- Two-panel axial: CT | PSMA PET, 18F tracer
- PET matrix 200×200, 4.1 mm in-plane voxel size
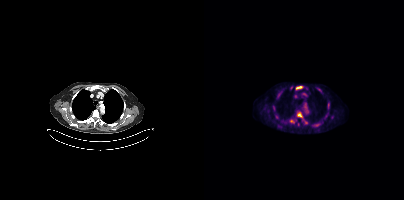
Findings: Coordinates are pixels of the whole 404×200 image, on the PET (right) panel. (showing 4 of 5 foci) PSMA-avid tumor lesion bounding boxes (x0, y0)-(x1, y1): (296, 86)-(303, 89); (297, 113)-(301, 117). Small PSMA-avid foci (2 to 4 PET voxels across) near (center x, center y): (273, 107); (291, 120).